Paired axial CT (left) and PSMA PET (right), 18F tracer. Acquired on Siemens Biograph mCT Flow 20. Slice position z = -396 mm. PET matrix 200×200, 4.1 mm in-plane voxel size.
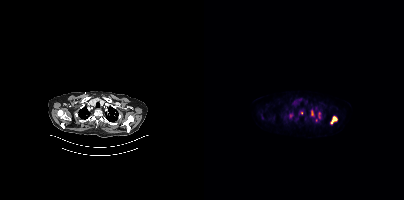
Coordinates are pixels of the whole 404×200 image, on the PET (right) panel. (showing 4 of 6 foci) PSMA-avid tumor lesion bounding boxes (x1, y1, x2, y2): x1=331 y1=116 x2=337 y2=123 / x1=311 y1=110 x2=314 y2=116 / x1=318 y1=112 x2=320 y2=118. Small PSMA-avid focus (2 to 4 PET voxels across) near (center x, center y): (291, 115).